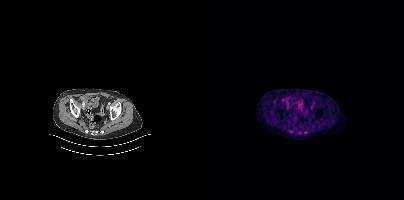
Two-panel axial: CT | PSMA PET, 18F-PSMA tracer. No tumor lesions annotated on this slice.